Paired axial CT (left) and PSMA PET (right), 18F tracer. Acquired on Siemens Biograph mCT Flow 20. PET matrix 200×200, 4.1 mm in-plane voxel size.
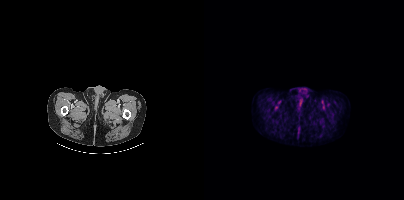
No tumor lesions annotated on this slice.